Two-panel axial: CT | PSMA PET, 18F-PSMA tracer. Acquired on Siemens Biograph mCT Flow 20. Slice 55 of 444.
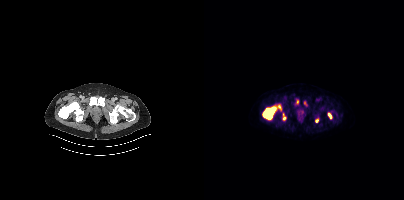
Coordinates are pixels of the whole 404×200 image, on the PET (right) panel. PSMA-avid tumor lesion bounding boxes (x0, y0)-(x1, y1): (263, 107)-(275, 119) / (283, 113)-(285, 120) / (328, 113)-(331, 118). Small PSMA-avid foci (2 to 4 PET voxels across) near (center x, center y): (317, 121) / (279, 106).